Left: CT. Right: PSMA PET, same axial level, 18F tracer. Acquired on Siemens Biograph mCT Flow 20. Slice 226 of 354.
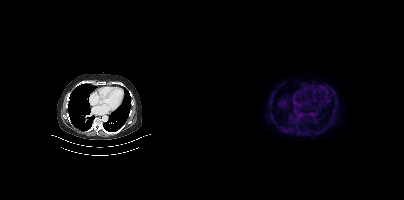
No PSMA-avid tumor lesions on this slice.